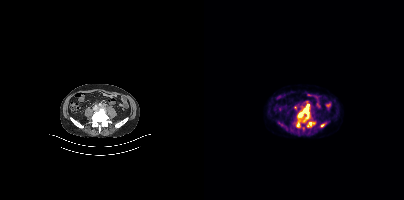
- Paired axial CT (left) and PSMA PET (right), 18F tracer
- acquired on Siemens Biograph mCT Flow 20
- PET matrix 200×200, 4.1 mm in-plane voxel size
Findings: Coordinates are pixels of the whole 404×200 image, on the PET (right) panel. PSMA-avid tumor lesion bounding boxes (x0, y0)-(x1, y1): (298, 105)-(309, 121); (307, 122)-(314, 126); (297, 122)-(299, 126). Small PSMA-avid focus (2 to 4 PET voxels across) near (center x, center y): (322, 125).